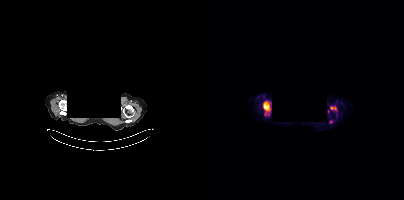
Coordinates are pixels of the whole 404×200 image, on the PET (right) panel. PSMA-avid tumor lesion bounding boxes (partial; 2 more foci not listed):
| # | x0 | y0 | x1 | y1 |
|---|---|---|---|---|
| 1 | 263 | 101 | 270 | 111 |
| 2 | 330 | 107 | 336 | 109 |
Small PSMA-avid focus (2 to 4 PET voxels across) near (center x, center y): (330, 121).
Left: CT. Right: PSMA PET, same axial level, [18F]PSMA-1007 tracer. Acquired on Siemens Biograph mCT Flow 20. Slice 318 of 373. A rectangle over the head was blacked out to remove identifiable facial features.